modality: PSMA PET/CT | tracer: 18F-PSMA | view: axial | de-identification: face masked with black rectangle
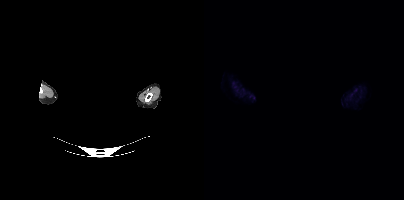
Negative for PSMA-avid disease on this slice.